- Paired axial CT (left) and PSMA PET (right), 18F tracer
- acquired on Siemens Biograph mCT Flow 20
- slice 289 of 383
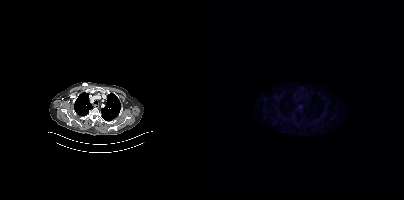
Findings: This slice has no annotated PSMA-avid lesion.